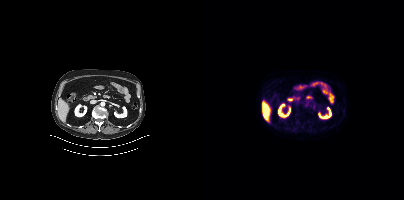
Left: CT. Right: PSMA PET, same axial level, [18F]PSMA-1007 tracer. Acquired on Siemens Biograph mCT Flow 20. Slice position z = -637 mm. PET matrix 200×200, 4.1 mm in-plane voxel size. This slice has no annotated PSMA-avid lesion.